Technique: Two-panel axial: CT | PSMA PET, 18F tracer. PET matrix 256×256, 2.7 mm in-plane voxel size.
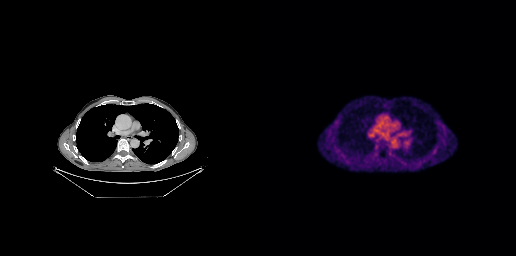
Findings: Only PSMA-avid lesion pieces thinner than 2 PET voxels on this slice (not listed).